Technique: Left: CT. Right: PSMA PET, same axial level, 18F-PSMA tracer. acquired on Siemens Biograph mCT Flow 20. slice position z = 392 mm.
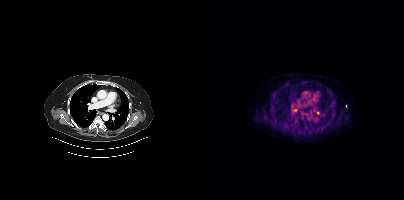
Findings: Coordinates are pixels of the whole 404×200 image, on the PET (right) panel. (showing 1 of 3 foci) Small PSMA-avid focus (2 to 4 PET voxels across) near (center x, center y): (317, 112).